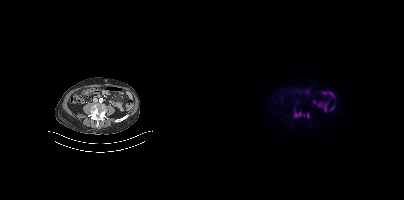
modality: PSMA PET/CT | tracer: 18F-PSMA | view: axial | PET matrix: 200×200
Coordinates are pixels of the whole 404×200 image, on the PET (right) panel. PSMA-avid tumor lesion bounding boxes (x1, y1, x2, y2): x1=294 y1=110 x2=301 y2=117 / x1=307 y1=113 x2=309 y2=117. Small PSMA-avid focus (2 to 4 PET voxels across) near (center x, center y): (304, 115).